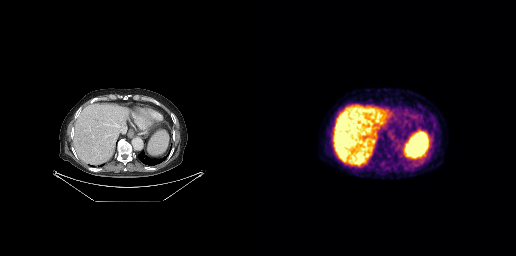
Findings: Negative for PSMA-avid disease on this slice.
Technique: Left: CT. Right: PSMA PET, same axial level, [18F]PSMA-1007 tracer. acquired on GE Discovery 690. PET matrix 256×256, 2.7 mm in-plane voxel size.